Two-panel axial: CT | PSMA PET, [18F]PSMA-1007 tracer. Acquired on Siemens Biograph mCT Flow 20. Slice position z = -1263 mm. PET matrix 200×200, 4.1 mm in-plane voxel size.
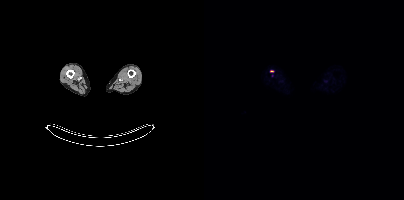
Coordinates are pixels of the whole 404×200 image, on the PET (right) panel. Small PSMA-avid focus (2 to 4 PET voxels across) near (center x, center y): (271, 70).